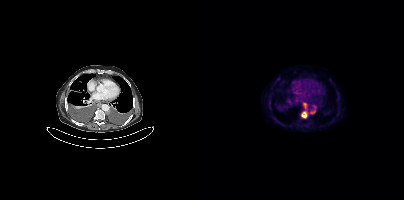
{"modality":"PSMA PET/CT","view":"axial","tracer":"18F-PSMA","image_size":[404,200],"boxes_on":"pet_panel","coord_format":"x0,y0,x1,y1","lesion_bboxes":[[302,112,306,117],[304,103,306,107]]}